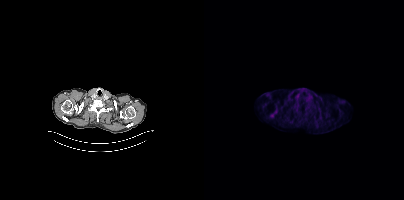
{"modality":"PSMA PET/CT","view":"axial","tracer":"18F","image_size":[404,200],"boxes_on":"pet_panel","coord_format":"x0,y0,x1,y1","psma_avid_lesions":false}